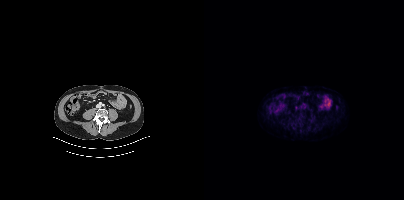
modality: PSMA PET/CT | tracer: [68Ga]Ga-PSMA-11 | view: axial | PET matrix: 200×200
No PSMA-avid tumor lesions on this slice.